Technique: Left: CT. Right: PSMA PET, same axial level, [18F]PSMA-1007 tracer. acquired on Siemens Biograph mCT Flow 20. slice 306 of 423.
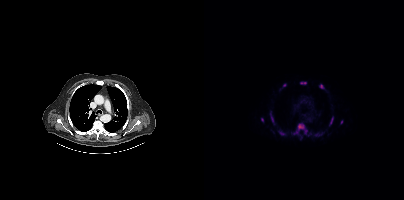
Findings: Coordinates are pixels of the whole 404×200 image, on the PET (right) panel. (showing 11 of 14 foci) PSMA-avid tumor lesion bounding boxes (x1, y1, x2, y2): x1=293 y1=122 x2=307 y2=134; x1=279 y1=131 x2=285 y2=135; x1=270 y1=113 x2=273 y2=122; x1=329 y1=117 x2=333 y2=125; x1=300 y1=82 x2=306 y2=84; x1=320 y1=84 x2=324 y2=88; x1=300 y1=135 x2=302 y2=139. Small PSMA-avid foci (2 to 4 PET voxels across) near (center x, center y): (262, 119); (284, 85); (341, 121); (316, 134).